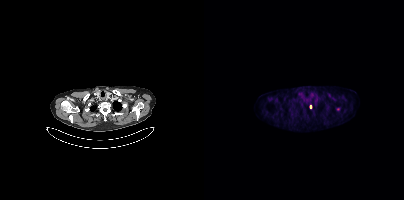
{"modality":"PSMA PET/CT","view":"axial","tracer":"18F-PSMA","image_size":[404,200],"boxes_on":"pet_panel","coord_format":"x0,y0,x1,y1","lesion_bboxes":[],"small_foci_centers":[[310,106]]}